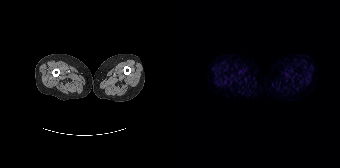
Findings: This slice has no annotated PSMA-avid lesion.
- Paired axial CT (left) and PSMA PET (right), [68Ga]Ga-PSMA-11 tracer
- PET matrix 168×168, 4.1 mm in-plane voxel size